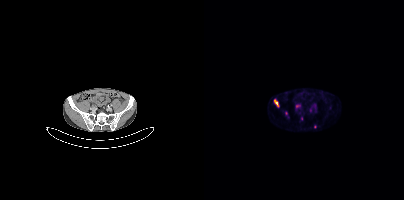
Left: CT. Right: PSMA PET, same axial level, 68Ga tracer. Acquired on Siemens Biograph mCT Flow 20. Slice 100 of 409. Coordinates are pixels of the whole 404×200 image, on the PET (right) panel. (showing 3 of 6 foci) PSMA-avid tumor lesion bounding boxes (x1, y1, x2, y2): x1=274 y1=98 x2=278 y2=106 | x1=295 y1=104 x2=300 y2=108. Small PSMA-avid focus (2 to 4 PET voxels across) near (center x, center y): (301, 118).